Technique: Left: CT. Right: PSMA PET, same axial level, 18F tracer. acquired on Siemens Biograph mCT Flow 20. slice position z = -768 mm. PET matrix 200×200, 4.1 mm in-plane voxel size.
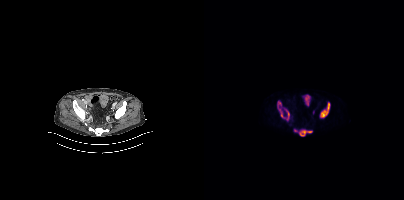
Findings: Coordinates are pixels of the whole 404×200 image, on the PET (right) panel. PSMA-avid tumor lesion bounding boxes (x0,y0,x1,y1): [320,102,329,117]; [299,130,312,136]; [277,101,283,117]; [286,110,289,119]. Small PSMA-avid focus (2 to 4 PET voxels across) near (center x, center y): (295, 130).